Technique: Left: CT. Right: PSMA PET, same axial level, [18F]PSMA-1007 tracer. acquired on Siemens Biograph mCT Flow 20. slice 137 of 448.
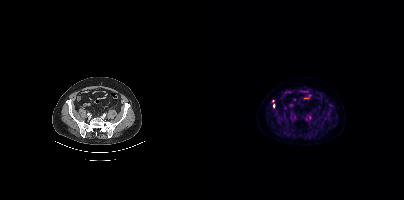
Findings: Coordinates are pixels of the whole 404×200 image, on the PET (right) panel. (showing 2 of 3 foci) Small PSMA-avid foci (2 to 4 PET voxels across) near (center x, center y): (273, 105); (310, 117).